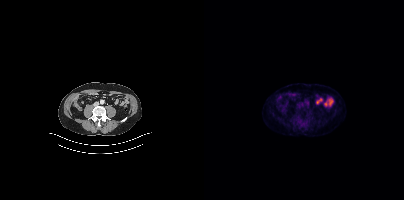
- Left: CT. Right: PSMA PET, same axial level, 68Ga-PSMA tracer
- acquired on Siemens Biograph mCT Flow 20
- PET matrix 200×200, 4.1 mm in-plane voxel size
Findings: No PSMA-avid tumor lesions on this slice.